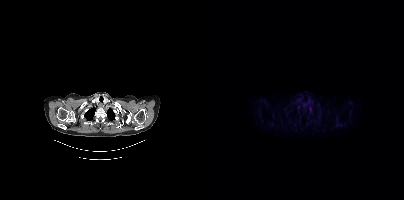
Left: CT. Right: PSMA PET, same axial level, 18F-PSMA tracer. Slice position z = -883 mm. PET matrix 200×200, 4.1 mm in-plane voxel size. Coordinates are pixels of the whole 404×200 image, on the PET (right) panel. Small PSMA-avid focus (2 to 4 PET voxels across) near (center x, center y): (298, 107).